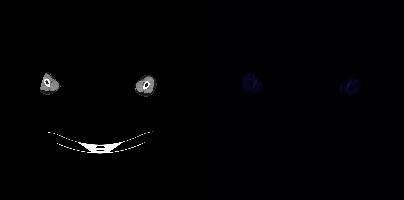
The head region is masked for de-identification.
This slice has no annotated PSMA-avid lesion.